- Left: CT. Right: PSMA PET, same axial level, 18F-PSMA tracer
- acquired on Siemens Biograph 64-4R TruePoint
- PET matrix 168×168, 4.1 mm in-plane voxel size
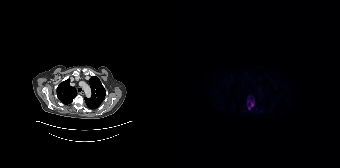
Findings: Coordinates are pixels of the whole 340×168 image, on the PET (right) panel. PSMA-avid tumor lesion bounding box (x1, y1, x2, y2): x1=247 y1=100 x2=254 y2=109. Small PSMA-avid focus (2 to 4 PET voxels across) near (center x, center y): (261, 110).